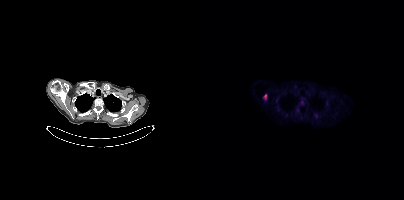
Coordinates are pixels of the whole 404×200 image, on the PET (right) panel. (showing 1 of 2 foci) PSMA-avid tumor lesion bounding box (x0, y0)-(x1, y1): (263, 94)-(267, 100).